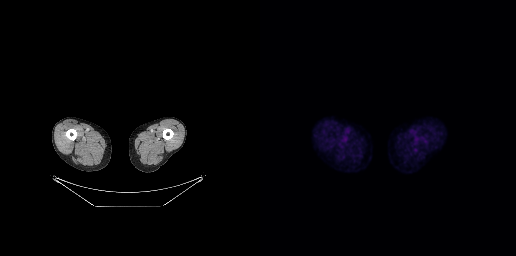
- Paired axial CT (left) and PSMA PET (right), [18F]PSMA-1007 tracer
- acquired on GE Discovery 690
- PET matrix 256×256, 2.7 mm in-plane voxel size
Findings: Negative for PSMA-avid disease on this slice.